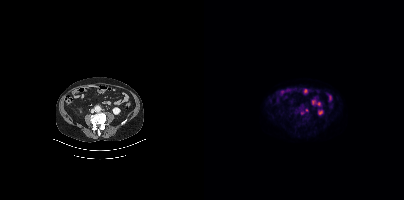
Coordinates are pixels of the whole 404×200 image, on the PET (right) panel. (showing 1 of 2 foci) Small PSMA-avid focus (2 to 4 PET voxels across) near (center x, center y): (306, 109).